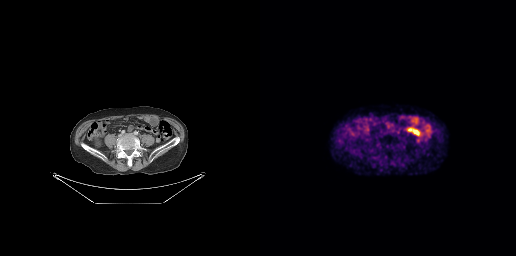
Findings: Negative for PSMA-avid disease on this slice.
Technique: Paired axial CT (left) and PSMA PET (right), 18F-PSMA tracer. acquired on GE Discovery 690.